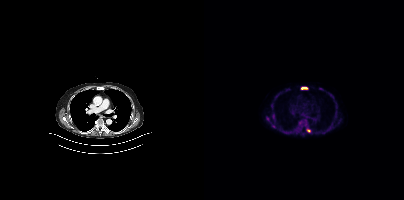
Paired axial CT (left) and PSMA PET (right), 18F-PSMA tracer. Slice position z = -1105 mm. Coordinates are pixels of the whole 404×200 image, on the PET (right) panel. (showing 6 of 8 foci) PSMA-avid tumor lesion bounding boxes (x0,y0,x1,y1): [271,113,275,120]; [301,87,307,89]; [305,123,307,127]. Small PSMA-avid foci (2 to 4 PET voxels across) near (center x, center y): (308, 130); (300, 122); (267, 118).